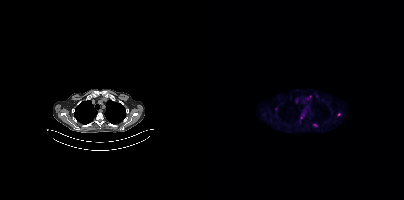
Paired axial CT (left) and PSMA PET (right), 18F-PSMA tracer. Slice 296 of 385. PET matrix 200×200, 4.1 mm in-plane voxel size.
Coordinates are pixels of the whole 404×200 image, on the PET (right) panel. PSMA-avid tumor lesion bounding boxes (partial; 1 more focus not listed):
| # | x0 | y0 | x1 | y1 |
|---|---|---|---|---|
| 1 | 307 | 96 | 311 | 99 |
Small PSMA-avid foci (2 to 4 PET voxels across) near (center x, center y): (338, 114); (315, 124); (301, 117).